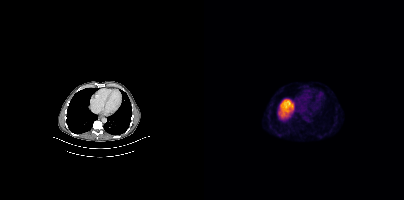
{"image_size":[404,200],"boxes_on":"pet_panel","coord_format":"x0,y0,x1,y1","psma_avid_lesions":false,"modality":"PSMA PET/CT","view":"axial","tracer":"[18F]PSMA-1007"}